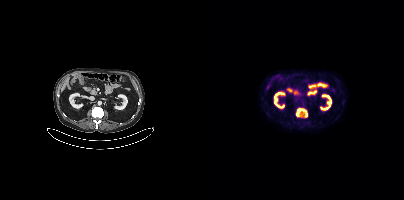
Coordinates are pixels of the whole 404×200 image, on the PET (right) panel. PSMA-avid tumor lesion bounding box (x1, y1, x2, y2): x1=296 y1=108 x2=307 y2=116.